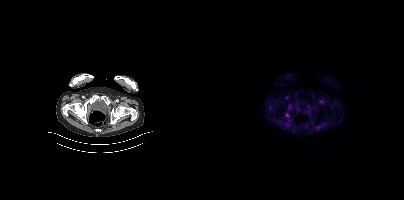
Coordinates are pixels of the whole 404×200 image, on the PET (right) panel. Small PSMA-avid focus (2 to 4 PET voxels across) near (center x, center y): (287, 115).